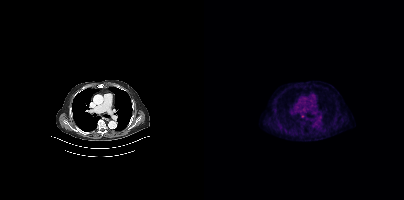
Findings: Coordinates are pixels of the whole 404×200 image, on the PET (right) panel. Small PSMA-avid focus (2 to 4 PET voxels across) near (center x, center y): (302, 116).
Technique: Paired axial CT (left) and PSMA PET (right), 18F-PSMA tracer. slice position z = -1012 mm. PET matrix 200×200, 4.1 mm in-plane voxel size.